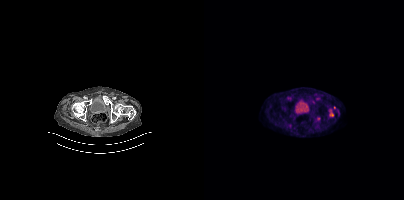
Findings: Coordinates are pixels of the whole 404×200 image, on the PET (right) panel. Small PSMA-avid foci (2 to 4 PET voxels across) near (center x, center y): (317, 98) | (313, 101).
- Paired axial CT (left) and PSMA PET (right), [18F]PSMA-1007 tracer
- acquired on Siemens Biograph mCT Flow 20
- slice 54 of 367